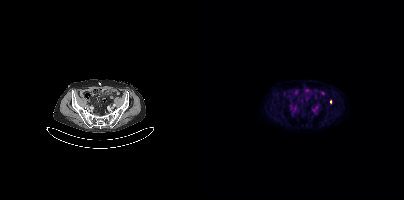
{"image_size":[404,200],"boxes_on":"pet_panel","coord_format":"x0,y0,x1,y1","lesion_bboxes":[],"small_foci_centers":[[330,101]],"modality":"PSMA PET/CT","view":"axial","tracer":"18F-PSMA"}